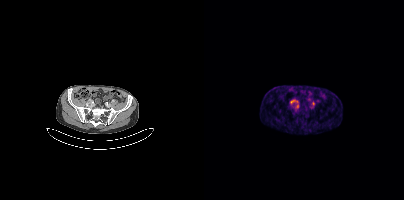
Technique: Paired axial CT (left) and PSMA PET (right), 68Ga tracer. PET matrix 200×200, 4.1 mm in-plane voxel size.
Findings: Coordinates are pixels of the whole 404×200 image, on the PET (right) panel. PSMA-avid tumor lesion bounding box (x0,y0,x1,y1): [291,100,295,102]. Small PSMA-avid foci (2 to 4 PET voxels across) near (center x, center y): (297, 106) (313, 103).